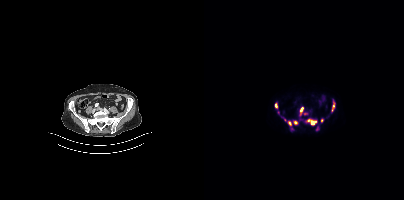
Paired axial CT (left) and PSMA PET (right), [18F]PSMA-1007 tracer. Slice 111 of 403. PET matrix 200×200, 4.1 mm in-plane voxel size. Coordinates are pixels of the whole 404×200 image, on the PET (right) panel. (showing 8 of 9 foci) PSMA-avid tumor lesion bounding boxes (x0, y0)-(x1, y1): (308, 119)-(316, 124); (332, 105)-(334, 111); (300, 107)-(303, 111); (288, 121)-(291, 125); (275, 103)-(277, 107). Small PSMA-avid foci (2 to 4 PET voxels across) near (center x, center y): (295, 122); (321, 120); (284, 119).